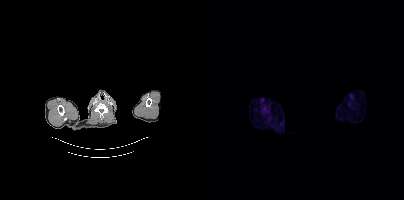
de-identification: region redacted | modality: PSMA PET/CT | tracer: [18F]PSMA-1007 | view: axial | PET matrix: 200×200
Coordinates are pixels of the whole 404×200 image, on the PET (right) panel. Small PSMA-avid focus (2 to 4 PET voxels across) near (center x, center y): (264, 109).